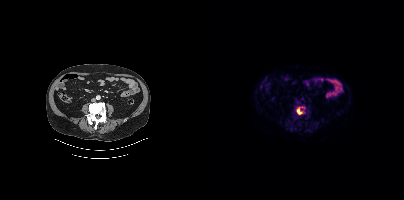
Technique: Left: CT. Right: PSMA PET, same axial level, 18F-PSMA tracer. PET matrix 200×200, 4.1 mm in-plane voxel size.
Findings: Coordinates are pixels of the whole 404×200 image, on the PET (right) panel. PSMA-avid tumor lesion bounding box (x0,y0,x1,y1): [296,106,304,114].